Two-panel axial: CT | PSMA PET, [18F]PSMA-1007 tracer. Slice 292 of 367. PET matrix 200×200, 4.1 mm in-plane voxel size.
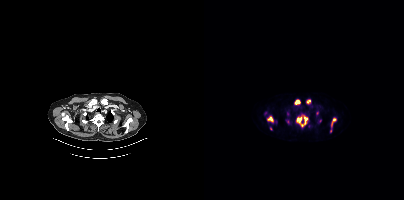
Coordinates are pixels of the whole 404×200 image, on the PET (right) panel. (showing 6 of 9 foci) PSMA-avid tumor lesion bounding boxes (x0,y0,x1,y1): [296,116,307,126], [268,117,273,121], [331,118,336,126], [295,100,299,104]. Small PSMA-avid foci (2 to 4 PET voxels across) near (center x, center y): (270, 128), (309, 100).